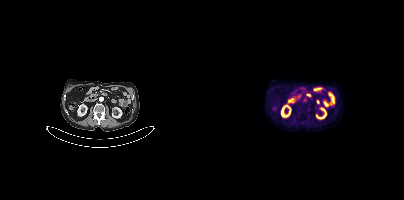
Findings: Negative for PSMA-avid disease on this slice.
Technique: Two-panel axial: CT | PSMA PET, [18F]PSMA-1007 tracer. PET matrix 200×200, 4.1 mm in-plane voxel size.